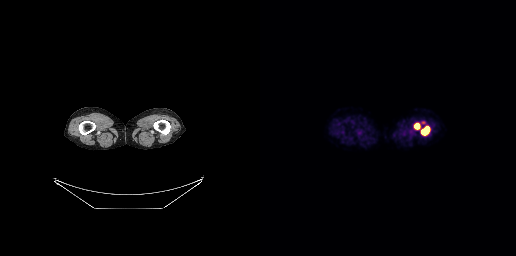
- Two-panel axial: CT | PSMA PET, 18F tracer
- PET matrix 256×256, 2.7 mm in-plane voxel size
Findings: Coordinates are pixels of the whole 516×256 image, on the PET (right) panel. PSMA-avid tumor lesion bounding boxes (x1, y1, x2, y2): x1=421 y1=126 x2=430 y2=135 | x1=414 y1=123 x2=420 y2=129.